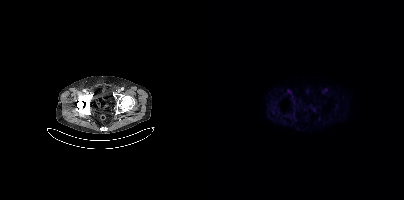
No tumor lesions annotated on this slice.
modality: PSMA PET/CT | tracer: 18F-PSMA | view: axial | PET matrix: 200×200